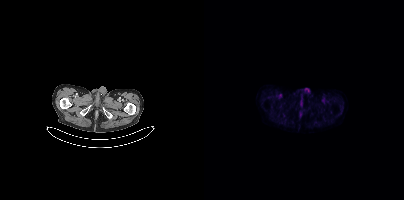
{"modality":"PSMA PET/CT","view":"axial","tracer":"18F","image_size":[404,200],"boxes_on":"pet_panel","coord_format":"x0,y0,x1,y1","psma_avid_lesions":false}